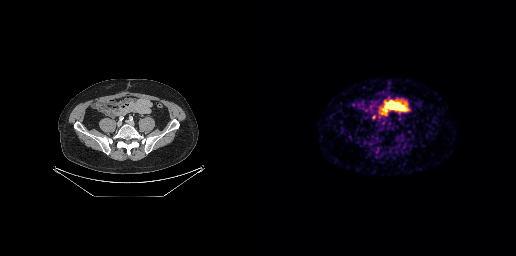
Findings: Coordinates are pixels of the whole 516×256 image, on the PET (right) panel. PSMA-avid tumor lesion bounding box (x1, y1, x2, y2): x1=372 y1=115 x2=376 y2=119.
Technique: Two-panel axial: CT | PSMA PET, [68Ga]Ga-PSMA-11 tracer. acquired on GE Discovery 690.